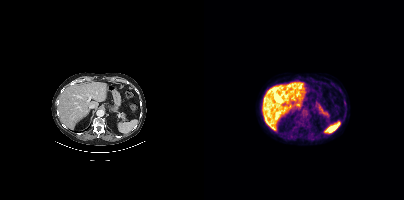
{"modality":"PSMA PET/CT","view":"axial","tracer":"18F","image_size":[404,200],"boxes_on":"pet_panel","coord_format":"x0,y0,x1,y1","psma_avid_lesions":false}